Left: CT. Right: PSMA PET, same axial level, 18F tracer. Acquired on Siemens Biograph mCT Flow 20. Slice 85 of 383.
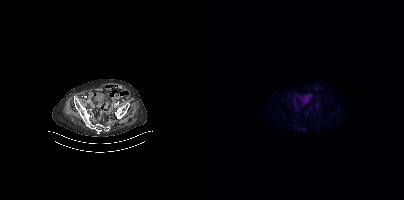
This slice has no annotated PSMA-avid lesion.